- Left: CT. Right: PSMA PET, same axial level, 18F-PSMA tracer
- acquired on Siemens Biograph mCT Flow 20
- slice 304 of 444
- PET matrix 200×200, 4.1 mm in-plane voxel size
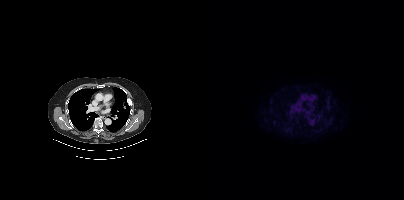
Findings: Negative for PSMA-avid disease on this slice.